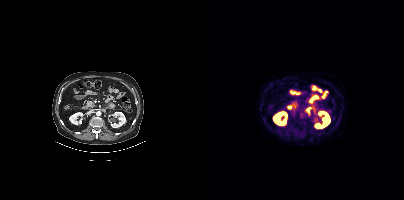
Two-panel axial: CT | PSMA PET, 18F tracer. No PSMA-avid tumor lesions on this slice.